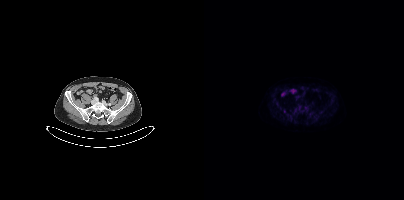
Coordinates are pixels of the whole 404×200 image, on the PET (right) panel. Small PSMA-avid focus (2 to 4 PET voxels across) near (center x, center y): (284, 111). Paired axial CT (left) and PSMA PET (right), 18F-PSMA tracer. Slice position z = -844 mm. PET matrix 200×200, 4.1 mm in-plane voxel size.